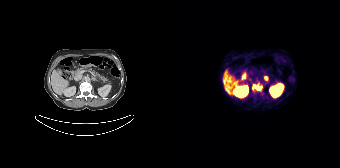
Findings: Coordinates are pixels of the whole 340×168 image, on the PET (right) panel. PSMA-avid tumor lesion bounding box (x1, y1, x2, y2): x1=252 y1=84 x2=262 y2=90.
- Left: CT. Right: PSMA PET, same axial level, 68Ga-PSMA tracer
- PET matrix 168×168, 4.1 mm in-plane voxel size